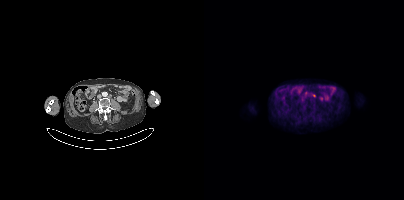
Two-panel axial: CT | PSMA PET, 18F-PSMA tracer. Slice 158 of 417. PET matrix 200×200, 4.1 mm in-plane voxel size. Coordinates are pixels of the whole 404×200 image, on the PET (right) panel. Small PSMA-avid foci (2 to 4 PET voxels across) near (center x, center y): (302, 99); (305, 93); (314, 95).